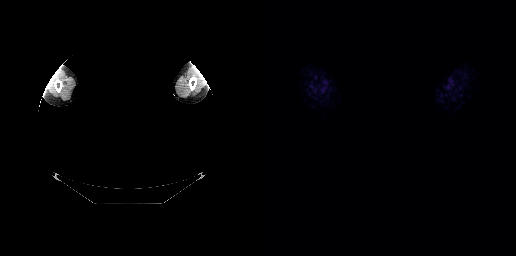
Technique: Left: CT. Right: PSMA PET, same axial level, 68Ga tracer. PET matrix 256×256, 2.7 mm in-plane voxel size.
Note: Any black rectangle over the head is a privacy mask, not anatomy.
Findings: Negative for PSMA-avid disease on this slice.